Technique: Paired axial CT (left) and PSMA PET (right), 68Ga-PSMA tracer.
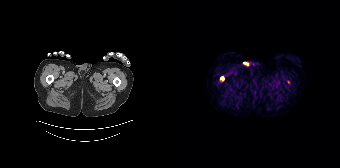
Findings: Coordinates are pixels of the whole 340×168 image, on the PET (right) panel. (showing 1 of 2 foci) Small PSMA-avid focus (2 to 4 PET voxels across) near (center x, center y): (221, 78).